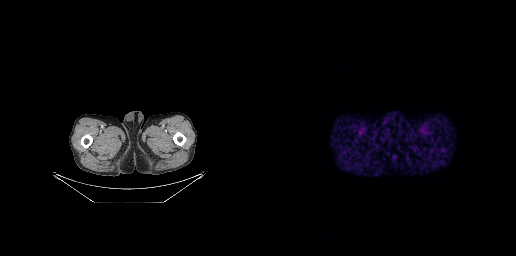
- Left: CT. Right: PSMA PET, same axial level, 68Ga tracer
- acquired on GE Discovery 690
Findings: This slice has no annotated PSMA-avid lesion.